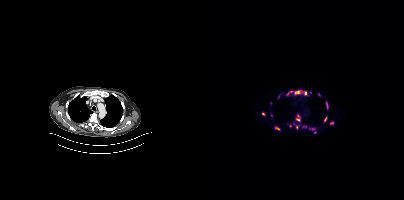
Left: CT. Right: PSMA PET, same axial level, [18F]PSMA-1007 tracer.
Coordinates are pixels of the whole 404×200 image, on the PET (right) panel. PSMA-avid tumor lesion bounding boxes (partial; 5 more foci not listed):
| # | x0 | y0 | x1 | y1 |
|---|---|---|---|---|
| 1 | 294 | 90 | 302 | 94 |
| 2 | 296 | 114 | 300 | 121 |
| 3 | 326 | 101 | 328 | 109 |
| 4 | 286 | 91 | 292 | 95 |
| 5 | 324 | 117 | 327 | 121 |
| 6 | 304 | 91 | 306 | 95 |
| 7 | 275 | 127 | 279 | 130 |
| 8 | 302 | 126 | 306 | 127 |
Small PSMA-avid foci (2 to 4 PET voxels across) near (center x, center y): (331, 122); (263, 113); (297, 127); (312, 128); (319, 94); (290, 126); (315, 132).